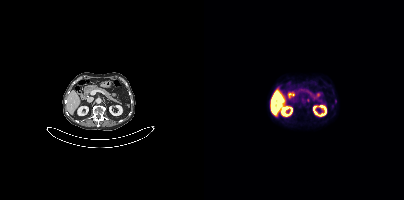
modality: PSMA PET/CT | tracer: 18F | view: axial | PET matrix: 200×200
Coordinates are pixels of the whole 404×200 image, on the PET (right) panel. PSMA-avid tumor lesion bounding box (x1, y1, x2, y2): x1=306 y1=98 x2=309 y2=102.